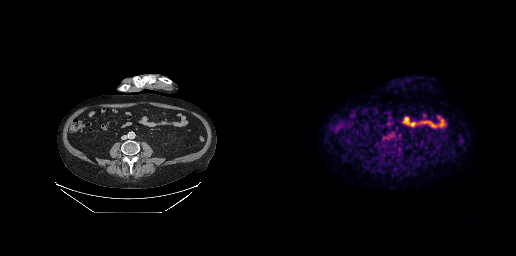
{"modality":"PSMA PET/CT","view":"axial","tracer":"18F","image_size":[516,256],"boxes_on":"pet_panel","coord_format":"x0,y0,x1,y1","psma_avid_lesions":false}